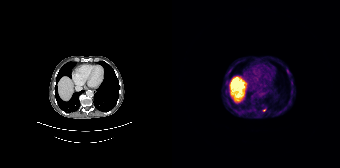
Findings: Coordinates are pixels of the whole 340×168 image, on the PET (right) panel. (showing 2 of 3 foci) Small PSMA-avid foci (2 to 4 PET voxels across) near (center x, center y): (287, 70); (263, 110).
Technique: Paired axial CT (left) and PSMA PET (right), 68Ga-PSMA tracer.